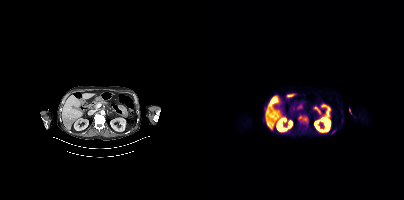
{"modality":"PSMA PET/CT","view":"axial","tracer":"[18F]PSMA-1007","image_size":[404,200],"boxes_on":"pet_panel","coord_format":"x0,y0,x1,y1","lesion_bboxes":[[298,115,308,123]],"small_foci_centers":[[333,132]]}